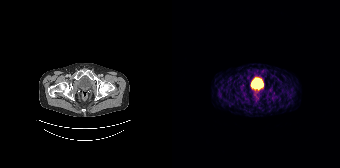
Technique: Two-panel axial: CT | PSMA PET, 68Ga-PSMA tracer. slice 44 of 195. PET matrix 168×168, 4.1 mm in-plane voxel size.
Findings: No tumor lesions annotated on this slice.